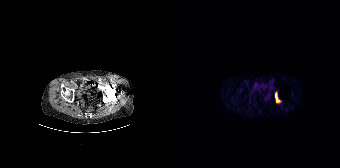
Left: CT. Right: PSMA PET, same axial level, 18F-PSMA tracer.
Coordinates are pixels of the whole 340×168 image, on the PET (right) panel. PSMA-avid tumor lesion bounding boxes:
| # | x0 | y0 | x1 | y1 |
|---|---|---|---|---|
| 1 | 275 | 91 | 281 | 103 |